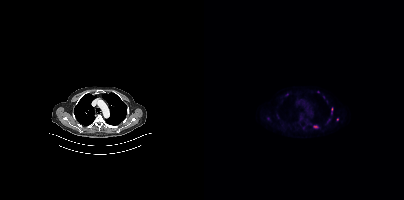
Findings: Coordinates are pixels of the whole 404×200 image, on the PET (right) panel. (showing 2 of 3 foci) Small PSMA-avid foci (2 to 4 PET voxels across) near (center x, center y): (315, 126) | (337, 118).
- Left: CT. Right: PSMA PET, same axial level, 18F tracer